modality: PSMA PET/CT | tracer: [18F]PSMA-1007 | view: axial | PET matrix: 200×200
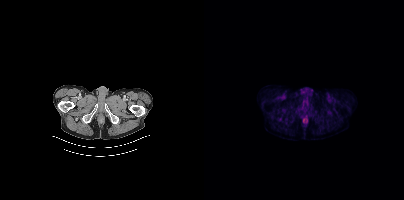
No tumor lesions annotated on this slice.